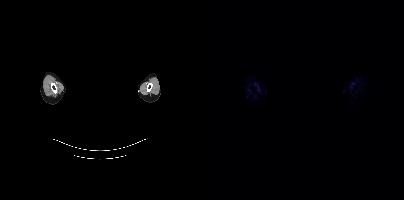
Findings: No PSMA-avid tumor lesions on this slice.
- face de-identified by blanking a block of the head
- Two-panel axial: CT | PSMA PET, 18F tracer
- slice position z = -858 mm
- PET matrix 200×200, 4.1 mm in-plane voxel size